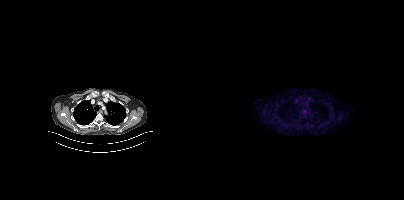
Left: CT. Right: PSMA PET, same axial level, [18F]PSMA-1007 tracer. No PSMA-avid tumor lesions on this slice.